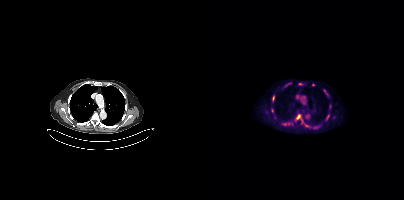
- Two-panel axial: CT | PSMA PET, 18F-PSMA tracer
- slice 270 of 373
Findings: Coordinates are pixels of the whole 404×200 image, on the PET (right) panel. (showing 10 of 11 foci) PSMA-avid tumor lesion bounding boxes (x0,y0,x1,y1): [284,121,289,126] [296,114,300,119] [272,96,274,102] [271,108,273,112] [306,125,310,127] [327,115,329,119]. Small PSMA-avid foci (2 to 4 PET voxels across) near (center x, center y): (313, 84) (324, 90) (301, 83) (285, 85).